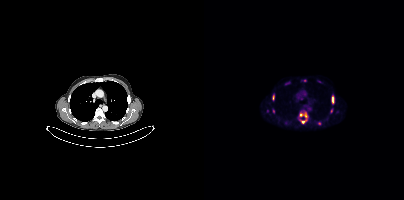
Coordinates are pixels of the whole 404×200 image, on the PET (right) panel. PSMA-avid tumor lesion bounding boxes (x1, y1, x2, y2): x1=299 y1=111 x2=308 y2=123; x1=331 y1=95 x2=334 y2=104; x1=272 y1=94 x2=274 y2=100; x1=285 y1=81 x2=290 y2=84. Small PSMA-avid foci (2 to 4 PET voxels across) near (center x, center y): (331, 110); (273, 110); (319, 123); (319, 81); (304, 80); (267, 110).